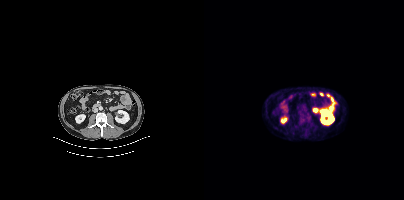
modality: PSMA PET/CT | tracer: 18F-PSMA | view: axial | PET matrix: 200×200
Coordinates are pixels of the whole 404×200 image, on the PET (right) panel. PSMA-avid tumor lesion bounding box (x1, y1, x2, y2): x1=298 y1=113 x2=311 y2=124.